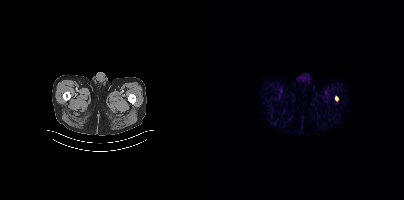
- Two-panel axial: CT | PSMA PET, 68Ga tracer
Findings: Coordinates are pixels of the whole 404×200 image, on the PET (right) panel. Small PSMA-avid focus (2 to 4 PET voxels across) near (center x, center y): (336, 98).